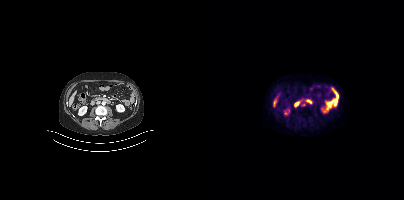
{"image_size":[404,200],"boxes_on":"pet_panel","coord_format":"x0,y0,x1,y1","partial":true,"lesion_bboxes":[],"modality":"PSMA PET/CT","view":"axial","tracer":"18F-PSMA"}